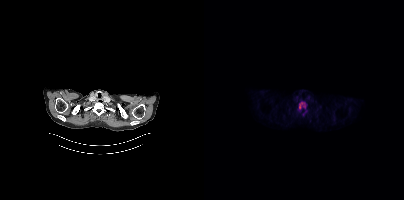
Coordinates are pixels of the whole 404×200 image, on the PET (right) panel. PSMA-avid tumor lesion bounding boxes:
| # | x0 | y0 | x1 | y1 |
|---|---|---|---|---|
| 1 | 299 | 102 | 305 | 108 |
Paired axial CT (left) and PSMA PET (right), [18F]PSMA-1007 tracer. Slice 357 of 421. PET matrix 200×200, 4.1 mm in-plane voxel size.